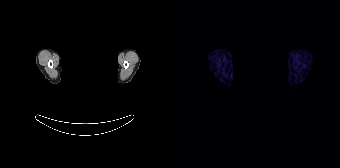
{"image_size":[340,168],"boxes_on":"pet_panel","coord_format":"x0,y0,x1,y1","psma_avid_lesions":false,"de-identification":"head region blanked (face removed)","modality":"PSMA PET/CT","view":"axial","tracer":"[68Ga]Ga-PSMA-11"}